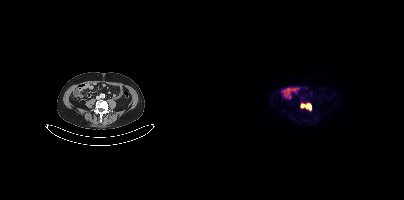
{"modality":"PSMA PET/CT","view":"axial","tracer":"18F-PSMA","image_size":[404,200],"boxes_on":"pet_panel","coord_format":"x0,y0,x1,y1","lesion_bboxes":[[306,104,311,109]],"small_foci_centers":[[302,105]]}